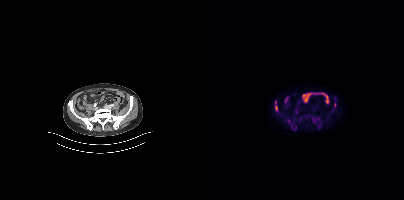
Left: CT. Right: PSMA PET, same axial level, 18F-PSMA tracer. Slice position z = -1388 mm. PET matrix 200×200, 4.1 mm in-plane voxel size. Coordinates are pixels of the whole 404×200 image, on the PET (right) panel. (showing 2 of 5 foci) PSMA-avid tumor lesion bounding box (x1, y1, x2, y2): x1=275 y1=105 x2=277 y2=110. Small PSMA-avid focus (2 to 4 PET voxels across) near (center x, center y): (275, 102).